modality: PSMA PET/CT | tracer: 18F-PSMA | view: axial | PET matrix: 256×256
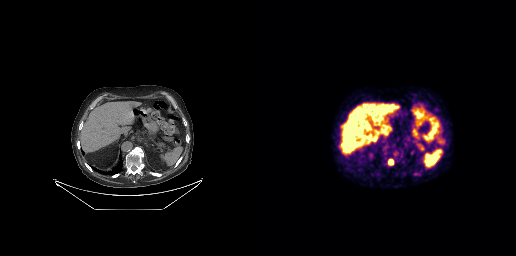
Coordinates are pixels of the whole 516×256 image, on the PET (right) panel. PSMA-avid tumor lesion bounding box (x1, y1, x2, y2): x1=387 y1=158 x2=394 y2=166. Small PSMA-avid focus (2 to 4 PET voxels across) near (center x, center y): (415, 173).